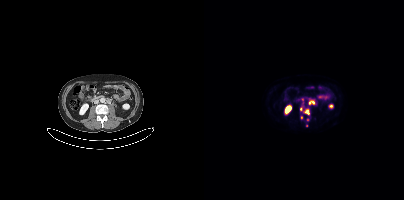
Coordinates are pixels of the whole 404×200 image, on the PET (right) panel. (showing 6 of 8 foci) PSMA-avid tumor lesion bounding boxes (x0,y0,x1,y1): [305,110,309,114], [309,101,314,104]. Small PSMA-avid foci (2 to 4 PET voxels across) near (center x, center y): (301, 117), (300, 109), (307, 119), (306, 125).